Paired axial CT (left) and PSMA PET (right), 18F tracer. PET matrix 168×168, 4.1 mm in-plane voxel size.
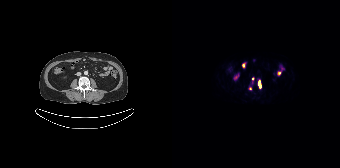
Coordinates are pixels of the whole 340×168 image, on the PET (right) panel. PSMA-avid tumor lesion bounding box (x0, y0)-(x1, y1): (257, 80)-(261, 88). Small PSMA-avid foci (2 to 4 PET voxels across) near (center x, center y): (250, 88) / (252, 78).